Technique: Two-panel axial: CT | PSMA PET, [18F]PSMA-1007 tracer. acquired on Siemens Biograph mCT Flow 20.
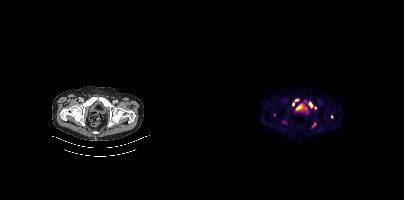
Findings: Coordinates are pixels of the whole 404×200 image, on the PET (right) panel. (showing 5 of 7 foci) PSMA-avid tumor lesion bounding box (x0, y0)-(x1, y1): (309, 102)-(312, 107). Small PSMA-avid foci (2 to 4 PET voxels across) near (center x, center y): (293, 103) | (296, 100) | (315, 107) | (331, 116).